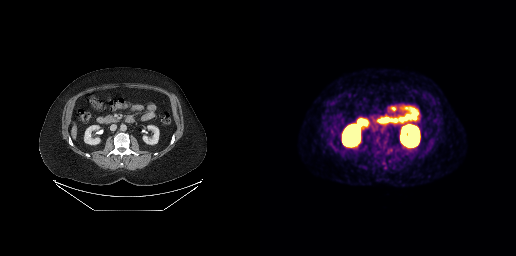
{"image_size":[516,256],"boxes_on":"pet_panel","coord_format":"x0,y0,x1,y1","psma_avid_lesions":false,"modality":"PSMA PET/CT","view":"axial","tracer":"[18F]PSMA-1007"}